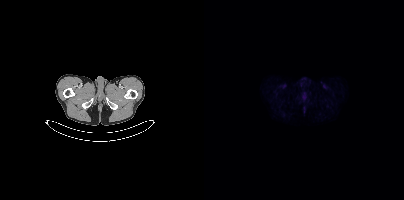
{"modality":"PSMA PET/CT","view":"axial","tracer":"18F","image_size":[404,200],"boxes_on":"pet_panel","coord_format":"x0,y0,x1,y1","psma_avid_lesions":false}